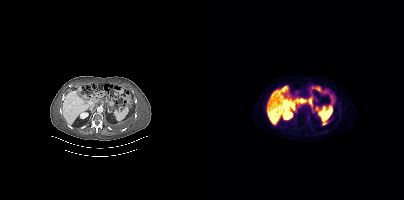
{"modality":"PSMA PET/CT","view":"axial","tracer":"18F","image_size":[404,200],"boxes_on":"pet_panel","coord_format":"x0,y0,x1,y1","lesion_bboxes":[[305,99,311,104]]}